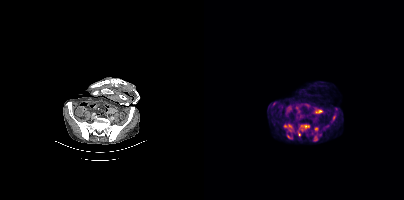
- Two-panel axial: CT | PSMA PET, 18F-PSMA tracer
- PET matrix 200×200, 4.1 mm in-plane voxel size
Findings: Coordinates are pixels of the whole 404×200 image, on the PET (right) panel. PSMA-avid tumor lesion bounding boxes (x0,y0,x1,y1): [297,124,309,136], [289,125,293,131], [314,136,317,140], [314,127,318,131], [333,115,335,120], [288,136,292,138]. Small PSMA-avid foci (2 to 4 PET voxels across) near (center x, center y): (274, 103), (326, 127), (285, 125).